modality: PSMA PET/CT | tracer: [68Ga]Ga-PSMA-11 | view: axial | PET matrix: 200×200
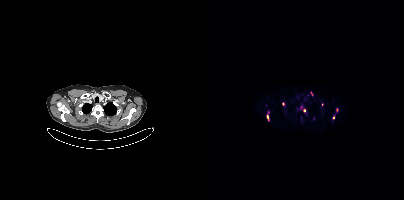
Coordinates are pixels of the whole 404×200 image, on the PET (right) panel. (showing 8 of 11 foci) PSMA-avid tumor lesion bounding box (x0,y0,x1,y1): [310,91,313,95]. Small PSMA-avid foci (2 to 4 PET voxels across) near (center x, center y): (268, 111); (267, 116); (333, 117); (322, 104); (301, 107); (304, 111); (336, 111).